- Two-panel axial: CT | PSMA PET, [18F]PSMA-1007 tracer
- acquired on Siemens Biograph mCT Flow 20
- slice 365 of 450
- PET matrix 200×200, 4.1 mm in-plane voxel size
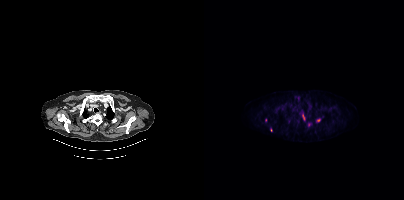
Findings: Coordinates are pixels of the whole 404×200 image, on the PET (right) panel. (showing 6 of 8 foci) Small PSMA-avid foci (2 to 4 PET voxels across) near (center x, center y): (318, 120) | (304, 118) | (330, 107) | (302, 114) | (308, 124) | (265, 119).